modality: PSMA PET/CT | tracer: [68Ga]Ga-PSMA-11 | view: axial
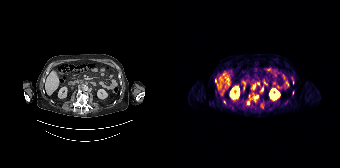
Coordinates are pixels of the whole 340×168 image, on the PET (right) panel. (showing 8 of 11 foci) PSMA-avid tumor lesion bounding boxes (x0,y0,x1,y1): [260,104,263,108]; [253,83,255,88]. Small PSMA-avid foci (2 to 4 PET voxels across) near (center x, center y): (248, 102); (258, 83); (255, 96); (224, 102); (215, 80); (262, 89).